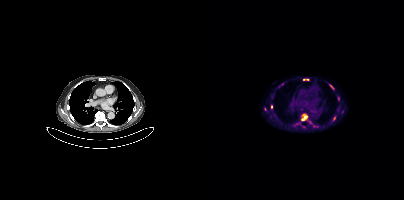
- Paired axial CT (left) and PSMA PET (right), 18F tracer
- slice 281 of 415
Findings: Coordinates are pixels of the whole 404×200 image, on the PET (right) panel. (showing 4 of 6 foci) PSMA-avid tumor lesion bounding boxes (x1, y1, x2, y2): x1=301 y1=114 x2=307 y2=120 | x1=330 y1=85 x2=333 y2=89 | x1=303 y1=79 x2=308 y2=80. Small PSMA-avid focus (2 to 4 PET voxels across) near (center x, center y): (271, 106).